Two-panel axial: CT | PSMA PET, 18F-PSMA tracer. Slice position z = -948 mm.
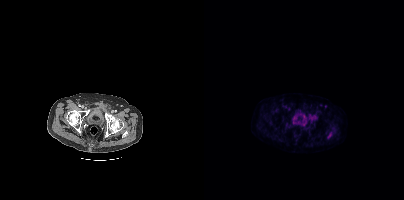
No PSMA-avid tumor lesions on this slice.